Technique: Left: CT. Right: PSMA PET, same axial level, [18F]PSMA-1007 tracer. PET matrix 200×200, 4.1 mm in-plane voxel size.
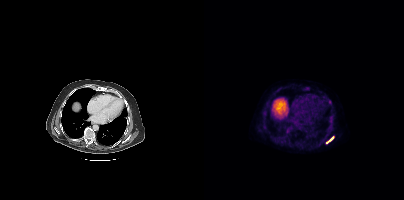
Findings: Coordinates are pixels of the whole 404×200 image, on the PET (right) panel. PSMA-avid tumor lesion bounding box (x0, y0)-(x1, y1): (326, 136)-(333, 143).